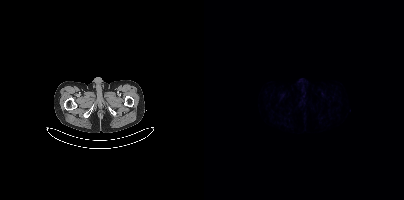
Technique: Left: CT. Right: PSMA PET, same axial level, 68Ga-PSMA tracer. slice position z = -1563 mm.
Findings: No PSMA-avid tumor lesions on this slice.